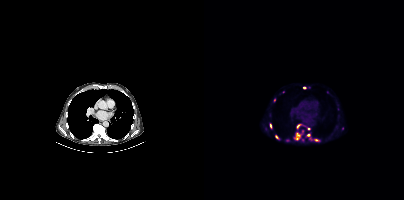
Coordinates are pixels of the whole 404×200 image, on the PET (right) panel. (showing 10 of 15 foci) PSMA-avid tumor lesion bounding box (x0,y0,x1,y1): [295,133,300,139]. Small PSMA-avid foci (2 to 4 PET voxels across) near (center x, center y): (276, 136) (270, 125) (302, 131) (310, 139) (304, 87) (298, 126) (308, 128) (308, 134) (316, 139).